- Left: CT. Right: PSMA PET, same axial level, 18F tracer
- acquired on GE Discovery 690
- slice 172 of 263
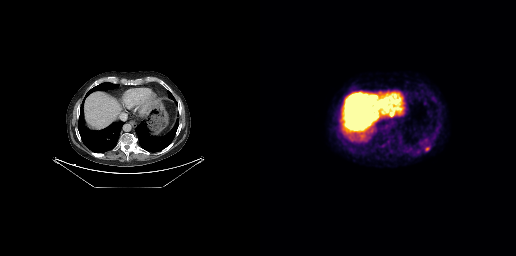
Findings: Coordinates are pixels of the whole 516×256 image, on the PET (right) panel. (showing 3 of 4 foci) PSMA-avid tumor lesion bounding boxes (x0, y0)-(x1, y1): (425, 146)-(429, 151) | (389, 112)-(394, 116). Small PSMA-avid focus (2 to 4 PET voxels across) near (center x, center y): (382, 103).